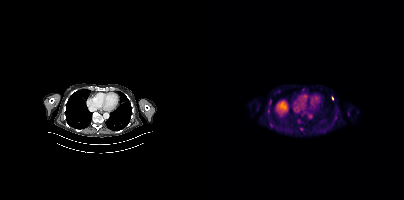
modality: PSMA PET/CT | tracer: 18F-PSMA | view: axial
Coordinates are pixels of the whole 404×200 image, on the PET (right) panel. (showing 1 of 2 foci) Small PSMA-avid focus (2 to 4 PET voxels across) near (center x, center y): (332, 98).